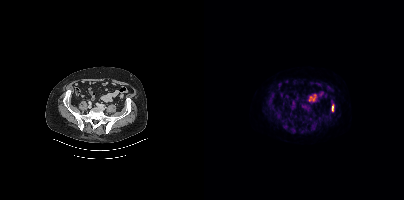
Coordinates are pixels of the whole 404×200 image, on the PET (right) panel. PSMA-avid tumor lesion bounding box (x0,y0,x1,y1): [331,104,334,111].